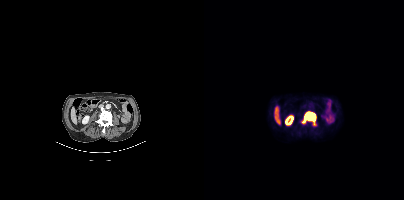
Findings: Coordinates are pixels of the whole 404×200 image, on the PET (right) panel. PSMA-avid tumor lesion bounding box (x0, y0)-(x1, y1): (302, 112)-(315, 125).
- Paired axial CT (left) and PSMA PET (right), [18F]PSMA-1007 tracer
- PET matrix 200×200, 4.1 mm in-plane voxel size